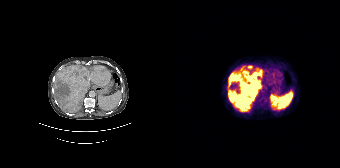
Coordinates are pixels of the whole 340×168 image, on the PET (right) panel. PSMA-avid tumor lesion bounding boxes (x0,y0,x1,y1): [228,66,262,111], [247,65,252,69].